- Two-panel axial: CT | PSMA PET, 18F-PSMA tracer
- PET matrix 200×200, 4.1 mm in-plane voxel size
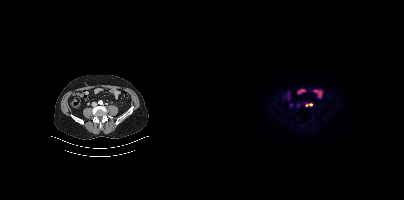
Findings: Coordinates are pixels of the whole 404×200 image, on the PET (right) panel. PSMA-avid tumor lesion bounding box (x0,y0,x1,y1): [306,103,312,106].